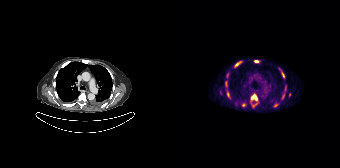
Coordinates are pixels of the whole 340×168 image, on the PET (right) panel. (showing 11 of 13 foci) PSMA-avid tumor lesion bounding boxes (x0,y0,x1,y1): [251,94,257,100]; [279,68,284,78]; [235,61,241,67]; [254,60,259,62]; [225,81,227,86]; [227,92,229,97]; [273,103,276,107]; [282,94,284,98]. Small PSMA-avid foci (2 to 4 PET voxels across) near (center x, center y): (256, 104); (243, 105); (289, 94). Left: CT. Right: PSMA PET, same axial level, 68Ga-PSMA tracer. Acquired on Siemens Biograph 64-4R TruePoint. PET matrix 168×168, 4.1 mm in-plane voxel size.